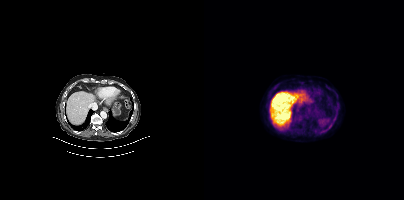
Technique: Left: CT. Right: PSMA PET, same axial level, 18F-PSMA tracer. acquired on Siemens Biograph mCT Flow 20.
Findings: This slice has no annotated PSMA-avid lesion.